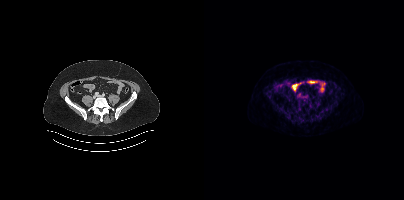
{"modality":"PSMA PET/CT","view":"axial","tracer":"18F","image_size":[404,200],"boxes_on":"pet_panel","coord_format":"x0,y0,x1,y1","psma_avid_lesions":false}